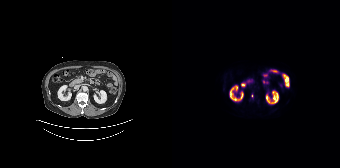
Left: CT. Right: PSMA PET, same axial level, 18F tracer. Acquired on Siemens Biograph 64-4R TruePoint. Slice 107 of 195. Coordinates are pixels of the whole 340×168 image, on the PET (right) panel. Small PSMA-avid focus (2 to 4 PET voxels across) near (center x, center y): (251, 95).